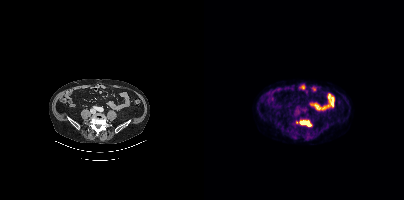
{"modality":"PSMA PET/CT","view":"axial","tracer":"18F","image_size":[404,200],"boxes_on":"pet_panel","coord_format":"x0,y0,x1,y1","partial":true,"lesion_bboxes":[[299,120,311,126]]}